Left: CT. Right: PSMA PET, same axial level, 68Ga-PSMA tracer. PET matrix 200×200, 4.1 mm in-plane voxel size.
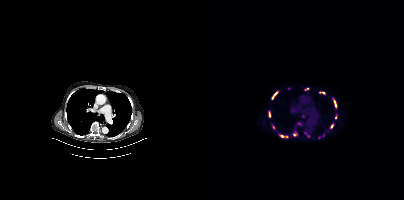
Coordinates are pixels of the whole 404×200 image, on the PET (right) panel. PSMA-avid tumor lesion bounding boxes (partial; 3 more foci not listed):
| # | x0 | y0 | x1 | y1 |
|---|---|---|---|---|
| 1 | 272 | 92 | 277 | 99 |
| 2 | 268 | 111 | 270 | 117 |
| 3 | 334 | 100 | 336 | 106 |
| 4 | 331 | 124 | 333 | 128 |
Small PSMA-avid foci (2 to 4 PET voxels across) near (center x, center y): (303, 115); (299, 124); (306, 89); (282, 136); (323, 92); (335, 117); (273, 127); (294, 134); (286, 136).